Technique: Two-panel axial: CT | PSMA PET, [18F]PSMA-1007 tracer. slice 324 of 454. PET matrix 200×200, 4.1 mm in-plane voxel size.
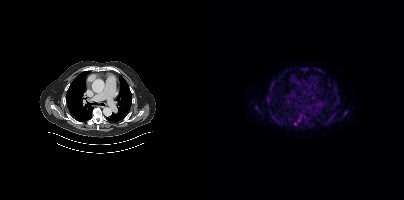
Findings: Coordinates are pixels of the whole 404×200 image, on the PET (right) panel. PSMA-avid tumor lesion bounding boxes (x0, y0)-(x1, y1): (294, 111)-(307, 125); (270, 81)-(274, 86); (328, 117)-(332, 122); (336, 95)-(339, 99); (303, 67)-(307, 70); (333, 111)-(336, 115); (344, 111)-(347, 115). Small PSMA-avid foci (2 to 4 PET voxels across) near (center x, center y): (256, 107); (334, 83).